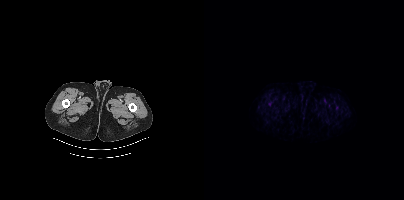
Negative for PSMA-avid disease on this slice.